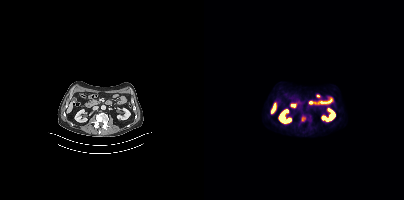
Findings: Coordinates are pixels of the whole 404×200 image, on the PET (right) panel. PSMA-avid tumor lesion bounding box (x1, y1, x2, y2): x1=301 y1=116 x2=305 y2=121.
Technique: Paired axial CT (left) and PSMA PET (right), [18F]PSMA-1007 tracer. PET matrix 200×200, 4.1 mm in-plane voxel size.